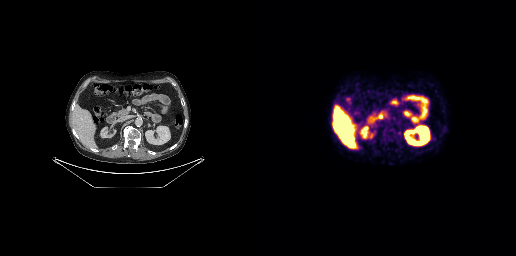
No tumor lesions annotated on this slice. Left: CT. Right: PSMA PET, same axial level, [18F]PSMA-1007 tracer. Acquired on GE Discovery 690. Slice 146 of 263.